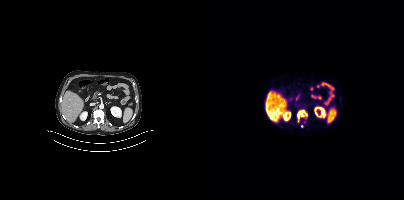
Coordinates are pixels of the whole 404×200 image, on the PET (right) panel. PSMA-avid tumor lesion bounding box (x1, y1, x2, y2): x1=297 y1=109 x2=307 y2=122. Small PSMA-avid focus (2 to 4 PET voxels across) near (center x, center y): (302, 126). Two-panel axial: CT | PSMA PET, 18F tracer. Acquired on Siemens Biograph mCT Flow 20. Slice 199 of 395. PET matrix 200×200, 4.1 mm in-plane voxel size.